Technique: Left: CT. Right: PSMA PET, same axial level, [18F]PSMA-1007 tracer.
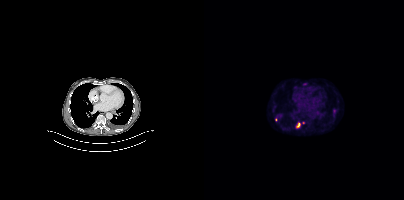
Findings: Coordinates are pixels of the whole 404×200 image, on the PET (right) panel. (showing 5 of 7 foci) PSMA-avid tumor lesion bounding boxes (x0, y0)-(x1, y1): (296, 123)-(300, 127) / (333, 109)-(336, 113) / (275, 116)-(277, 120). Small PSMA-avid foci (2 to 4 PET voxels across) near (center x, center y): (317, 112) / (280, 115).